- Left: CT. Right: PSMA PET, same axial level, 18F tracer
- slice 313 of 377
- a block of pixels was blacked out before release to protect privacy
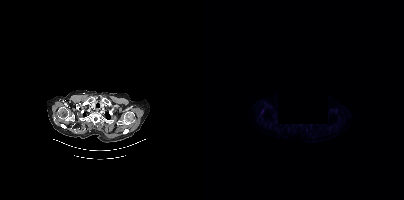
Findings: Coordinates are pixels of the whole 404×200 image, on the PET (right) panel. PSMA-avid tumor lesion bounding box (x1, y1, x2, y2): x1=261 y1=109 x2=263 y2=114.